Left: CT. Right: PSMA PET, same axial level, [68Ga]Ga-PSMA-11 tracer. Acquired on Siemens Biograph mCT Flow 20. Slice position z = -1376 mm. PET matrix 200×200, 4.1 mm in-plane voxel size.
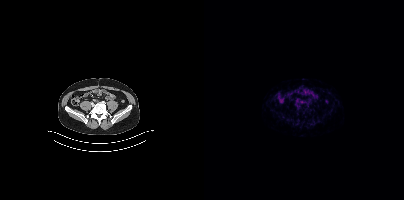
Negative for PSMA-avid disease on this slice.